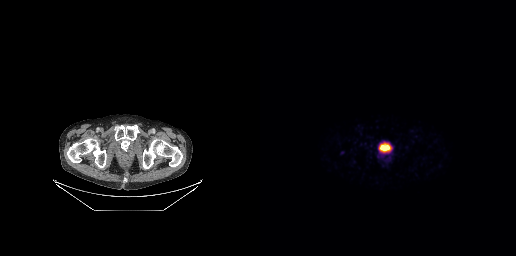
Two-panel axial: CT | PSMA PET, [68Ga]Ga-PSMA-11 tracer. Slice position z = -855 mm. PET matrix 256×256, 2.7 mm in-plane voxel size. This slice has no annotated PSMA-avid lesion.